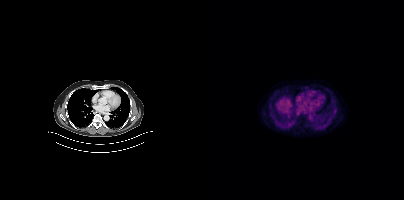
- Paired axial CT (left) and PSMA PET (right), [18F]PSMA-1007 tracer
- acquired on Siemens Biograph mCT Flow 20
Findings: Only PSMA-avid lesion pieces thinner than 2 PET voxels on this slice (not listed).